De-identified by setting a box covering the face to black before release. Two-panel axial: CT | PSMA PET, 18F-PSMA tracer.
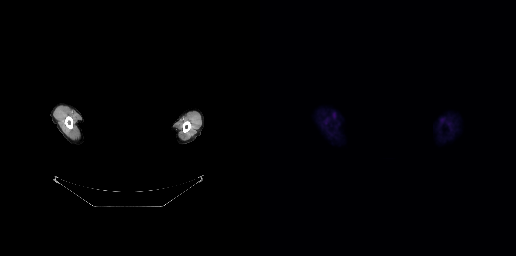
Negative for PSMA-avid disease on this slice.